Two-panel axial: CT | PSMA PET, 18F-PSMA tracer. The face region was removed for patient privacy by blanking a rectangle over the head.
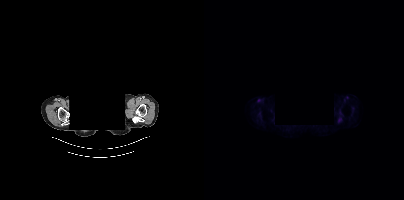
This slice has no annotated PSMA-avid lesion.